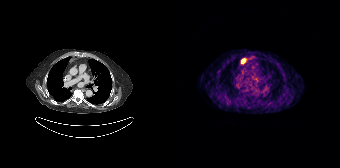
modality: PSMA PET/CT | tracer: 68Ga-PSMA | view: axial
Coordinates are pixels of the whole 340×168 image, on the PET (right) panel. Small PSMA-avid focus (2 to 4 PET voxels across) near (center x, center y): (242, 61).